Two-panel axial: CT | PSMA PET, 18F-PSMA tracer.
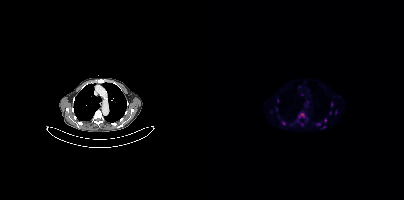
Coordinates are pixels of the whole 404×200 image, on the PET (right) panel. PSMA-avid tumor lesion bounding boxes (partial; 4 more foci not listed):
| # | x0 | y0 | x1 | y1 |
|---|---|---|---|---|
| 1 | 299 | 113 | 304 | 117 |
| 2 | 316 | 123 | 320 | 125 |
Small PSMA-avid foci (2 to 4 PET voxels across) near (center x, center y): (325, 120); (331, 104); (324, 126); (307, 101); (283, 123).